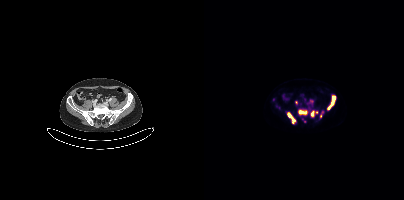
Coordinates are pixels of the whole 404×200 image, on the PET (right) panel. (showing 8 of 9 foci) PSMA-avid tumor lesion bounding boxes (x0, y0)-(x1, y1): (298, 110)-(306, 115); (288, 113)-(296, 124); (311, 110)-(317, 116); (331, 96)-(335, 104). Small PSMA-avid foci (2 to 4 PET voxels across) near (center x, center y): (320, 115); (296, 102); (329, 107); (304, 121).